Technique: Paired axial CT (left) and PSMA PET (right), 68Ga-PSMA tracer. acquired on Siemens Biograph 64-4R TruePoint. slice position z = -1073 mm. PET matrix 168×168, 4.1 mm in-plane voxel size.
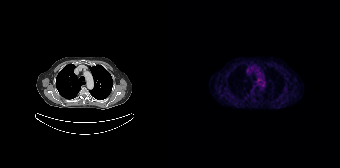
Findings: This slice has no annotated PSMA-avid lesion.